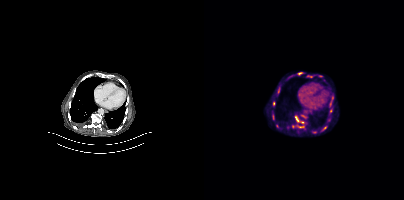
Coordinates are pixels of the whole 404×200 image, on the PET (right) panel. (showing 1 of 3 foci) PSMA-avid tumor lesion bounding box (x1, y1, x2, y2): x1=295 y1=116 x2=298 y2=121.